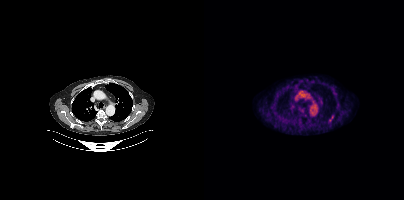
Technique: Two-panel axial: CT | PSMA PET, 18F-PSMA tracer. slice 317 of 429.
Findings: Coordinates are pixels of the whole 404×200 image, on the PET (right) panel. PSMA-avid tumor lesion bounding box (x1, y1, x2, y2): x1=330 y1=116 x2=333 y2=120.